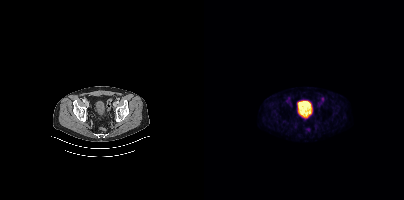
Left: CT. Right: PSMA PET, same axial level, [68Ga]Ga-PSMA-11 tracer. Coordinates are pixels of the whole 404×200 image, on the PET (right) panel. Small PSMA-avid focus (2 to 4 PET voxels across) near (center x, center y): (322, 98).